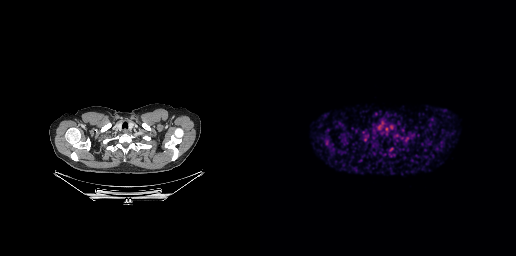
modality: PSMA PET/CT | tracer: 68Ga | view: axial
No PSMA-avid tumor lesions on this slice.